- Two-panel axial: CT | PSMA PET, 18F-PSMA tracer
- acquired on Siemens Biograph mCT Flow 20
- slice 318 of 405
- PET matrix 200×200, 4.1 mm in-plane voxel size
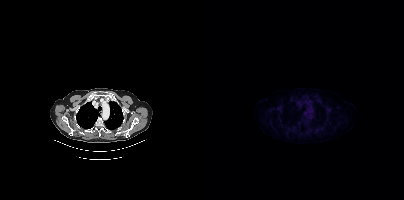
Findings: No PSMA-avid tumor lesions on this slice.